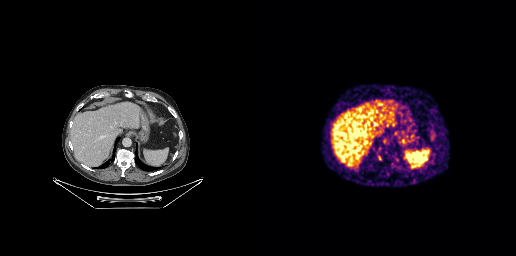
Paired axial CT (left) and PSMA PET (right), 68Ga tracer. Negative for PSMA-avid disease on this slice.